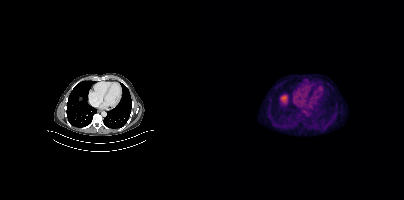
No PSMA-avid tumor lesions on this slice.